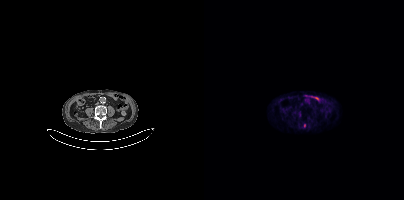
Technique: Paired axial CT (left) and PSMA PET (right), [18F]PSMA-1007 tracer.
Findings: Coordinates are pixels of the whole 404×200 image, on the PET (right) panel. Small PSMA-avid focus (2 to 4 PET voxels across) near (center x, center y): (304, 125).